Left: CT. Right: PSMA PET, same axial level, 18F tracer. Slice position z = -10 mm.
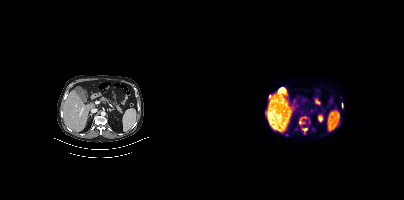
Coordinates are pixels of the whole 404×200 image, on the PET (right) panel. (showing 2 of 3 foci) PSMA-avid tumor lesion bounding box (x0, y0)-(x1, y1): (269, 95)-(270, 99). Small PSMA-avid focus (2 to 4 PET voxels across) near (center x, center y): (305, 129).